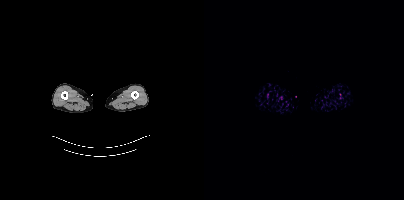
{"image_size":[404,200],"boxes_on":"pet_panel","coord_format":"x0,y0,x1,y1","psma_avid_lesions":false,"modality":"PSMA PET/CT","view":"axial","tracer":"18F"}